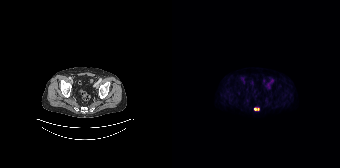
Coordinates are pixels of the whole 340×168 image, on the PET (right) panel. PSMA-avid tumor lesion bounding box (x0, y0)-(x1, y1): (254, 108)-(259, 110).